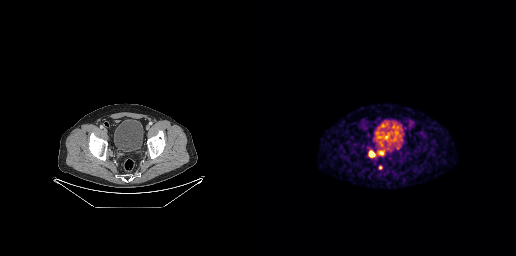
Findings: Coordinates are pixels of the whole 516×256 image, on the PET (right) panel. PSMA-avid tumor lesion bounding boxes (x0, y0)-(x1, y1): (369, 151)-(374, 156) | (378, 151)-(382, 155).
Technique: Paired axial CT (left) and PSMA PET (right), 68Ga-PSMA tracer. acquired on GE Discovery 690. PET matrix 256×256, 2.7 mm in-plane voxel size.